Left: CT. Right: PSMA PET, same axial level, 18F tracer. Slice position z = -150 mm.
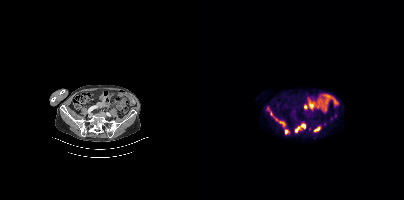
Coordinates are pixels of the whole 404×200 image, on the PET (right) panel. PSMA-avid tumor lesion bounding boxes (x1, y1, x2, y2): x1=266 y1=106 x2=285 y2=126 / x1=295 y1=123 x2=305 y2=132 / x1=313 y1=126 x2=320 y2=131 / x1=285 y1=129 x2=289 y2=134. Small PSMA-avid foci (2 to 4 PET voxels across) near (center x, center y): (336, 114) / (324, 124) / (309, 128).